Technique: Paired axial CT (left) and PSMA PET (right), 18F tracer. acquired on Siemens Biograph mCT Flow 20.
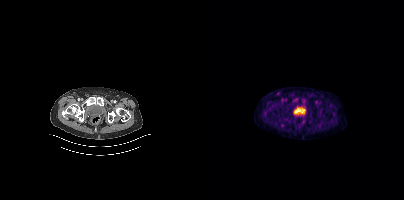
Findings: No tumor lesions annotated on this slice.